Two-panel axial: CT | PSMA PET, 18F-PSMA tracer. Slice position z = -635 mm. PET matrix 200×200, 4.1 mm in-plane voxel size.
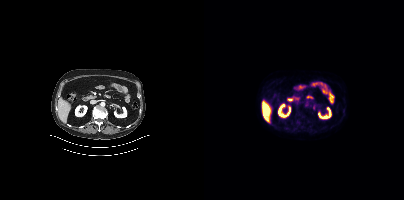
No PSMA-avid tumor lesions on this slice.